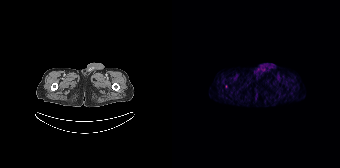
Only PSMA-avid lesion pieces thinner than 2 PET voxels on this slice (not listed). Two-panel axial: CT | PSMA PET, [68Ga]Ga-PSMA-11 tracer. Slice 29 of 195.